modality: PSMA PET/CT | tracer: 18F-PSMA | view: axial | PET matrix: 200×200
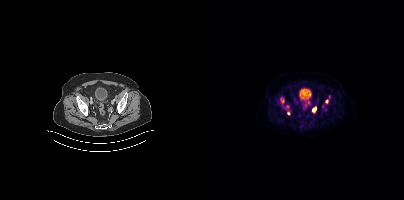
Coordinates are pixels of the whole 404×200 image, on the PET (right) panel. (showing 6 of 9 foci) PSMA-avid tumor lesion bounding boxes (x0, y0)-(x1, y1): (312, 107)-(316, 112); (280, 98)-(284, 103); (326, 99)-(328, 103). Small PSMA-avid foci (2 to 4 PET voxels across) near (center x, center y): (288, 113); (309, 102); (287, 106).